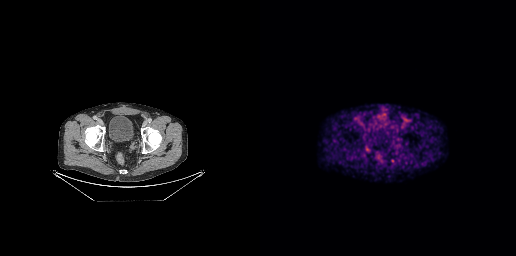
- Left: CT. Right: PSMA PET, same axial level, 18F-PSMA tracer
- PET matrix 256×256, 2.7 mm in-plane voxel size
Findings: Coordinates are pixels of the whole 516×256 image, on the PET (right) panel. PSMA-avid tumor lesion bounding box (x0, y0)-(x1, y1): (391, 159)-(394, 163).